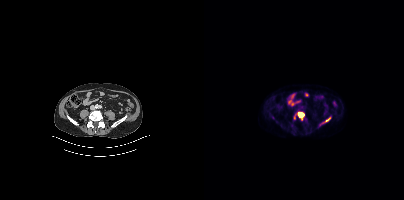
Findings: Coordinates are pixels of the whole 404×200 image, on the PET (right) panel. PSMA-avid tumor lesion bounding box (x1, y1, x2, y2): x1=298 y1=112 x2=303 y2=117. Small PSMA-avid foci (2 to 4 PET voxels across) near (center x, center y): (330, 117); (327, 120).
Technique: Paired axial CT (left) and PSMA PET (right), [18F]PSMA-1007 tracer. acquired on Siemens Biograph mCT Flow 20.